Paired axial CT (left) and PSMA PET (right), 18F tracer. Acquired on Siemens Biograph mCT Flow 20. PET matrix 200×200, 4.1 mm in-plane voxel size.
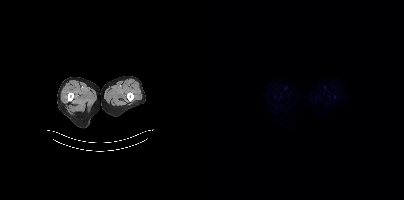
No PSMA-avid tumor lesions on this slice.